- Left: CT. Right: PSMA PET, same axial level, 18F-PSMA tracer
- slice 167 of 389
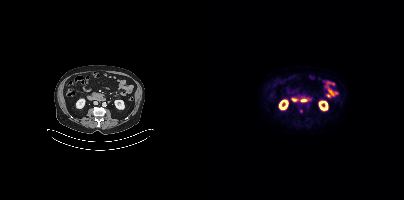
Findings: Only PSMA-avid lesion pieces thinner than 2 PET voxels on this slice (not listed).